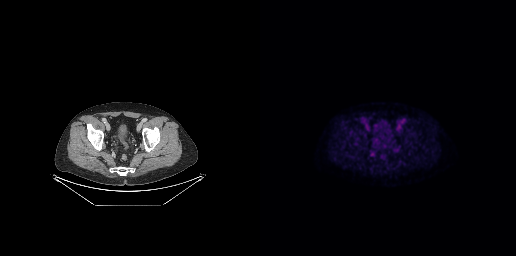
- Two-panel axial: CT | PSMA PET, 18F-PSMA tracer
- slice 61 of 263
Findings: No PSMA-avid tumor lesions on this slice.